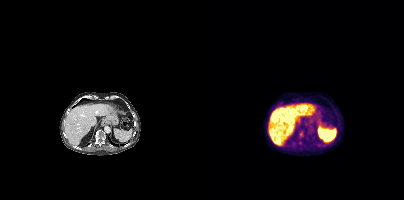
- Left: CT. Right: PSMA PET, same axial level, 18F-PSMA tracer
- acquired on Siemens Biograph mCT Flow 20
- slice 223 of 389
- PET matrix 200×200, 4.1 mm in-plane voxel size
Findings: Coordinates are pixels of the whole 404×200 image, on the PET (right) panel. Small PSMA-avid foci (2 to 4 PET voxels across) near (center x, center y): (300, 133) / (299, 142) / (306, 137).